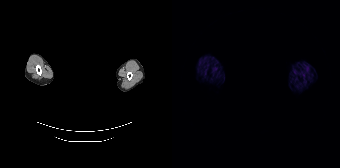
modality: PSMA PET/CT | tracer: 68Ga-PSMA | view: axial | de-identification: face masked with black rectangle
This slice has no annotated PSMA-avid lesion.